modality: PSMA PET/CT | tracer: 18F | view: axial | deidentification: facial region redacted
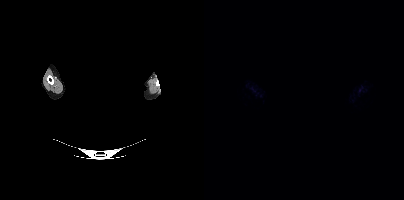
No tumor lesions annotated on this slice.